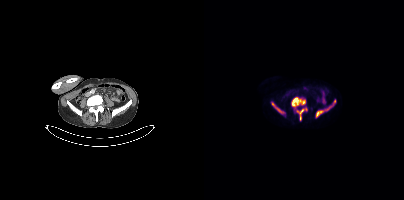
Paired axial CT (left) and PSMA PET (right), 18F-PSMA tracer. Slice position z = -1326 mm. PET matrix 200×200, 4.1 mm in-plane voxel size.
Coordinates are pixels of the whole 404×200 image, on the PET (right) panel. PSMA-avid tumor lesion bounding boxes:
| # | x0 | y0 | x1 | y1 |
|---|---|---|---|---|
| 1 | 291 | 97 | 305 | 107 |
| 2 | 316 | 100 | 335 | 117 |
| 3 | 297 | 108 | 307 | 120 |
| 4 | 272 | 103 | 283 | 112 |